modality: PSMA PET/CT | tracer: 68Ga | view: axial
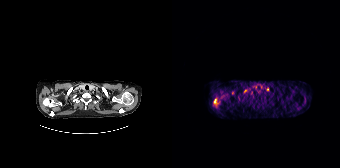
Coordinates are pixels of the whole 340×168 image, on the PET (right) panel. PSMA-avid tumor lesion bounding box (x1, y1, x2, y2): x1=213 y1=98 x2=219 y2=105. Small PSMA-avid foci (2 to 4 PET voxels across) near (center x, center y): (267, 89) / (245, 91) / (232, 92).